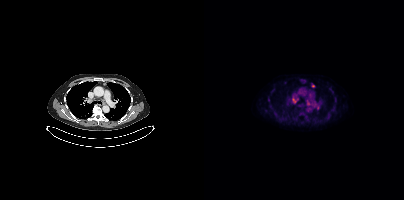
Technique: Two-panel axial: CT | PSMA PET, 18F-PSMA tracer.
Findings: Coordinates are pixels of the whole 404×200 image, on the PET (right) panel. (showing 4 of 5 foci) PSMA-avid tumor lesion bounding boxes (x0, y0)-(x1, y1): (314, 104)-(319, 109) / (292, 98)-(296, 102). Small PSMA-avid foci (2 to 4 PET voxels across) near (center x, center y): (313, 86) / (308, 104).